Technique: Left: CT. Right: PSMA PET, same axial level, 68Ga tracer.
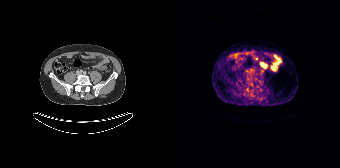
Findings: Only PSMA-avid lesion pieces thinner than 2 PET voxels on this slice (not listed).